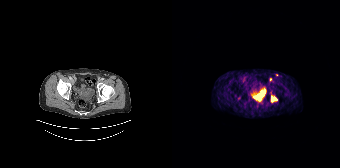
- Paired axial CT (left) and PSMA PET (right), 68Ga-PSMA tracer
- acquired on Siemens Biograph 64-4R TruePoint
- slice position z = -920 mm
Findings: Coordinates are pixels of the whole 340×168 image, on the PET (right) panel. PSMA-avid tumor lesion bounding box (x0, y0)-(x1, y1): (271, 95)-(277, 101). Small PSMA-avid foci (2 to 4 PET voxels across) near (center x, center y): (270, 79); (276, 74).